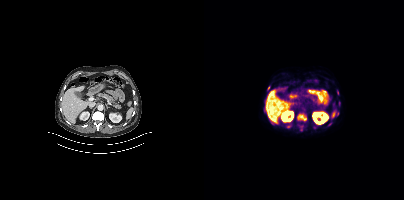
Findings: Coordinates are pixels of the whole 404×200 image, on the PET (right) panel. (showing 2 of 3 foci) Small PSMA-avid foci (2 to 4 PET voxels across) near (center x, center y): (268, 88), (337, 114).
Technique: Paired axial CT (left) and PSMA PET (right), [18F]PSMA-1007 tracer. slice 217 of 429.